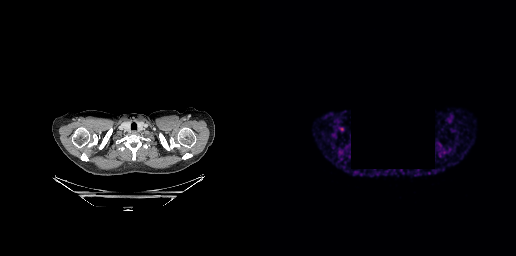
- a block of pixels was blacked out before release to protect privacy
- Paired axial CT (left) and PSMA PET (right), 68Ga tracer
Findings: Negative for PSMA-avid disease on this slice.